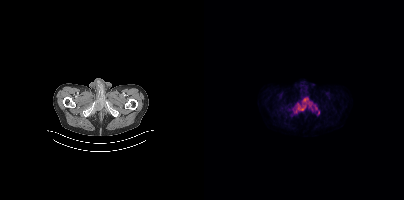
Coordinates are pixels of the whole 404×200 image, on the PET (right) panel. PSMA-avid tumor lesion bounding boxes:
| # | x0 | y0 | x1 | y1 |
|---|---|---|---|---|
| 1 | 293 | 97 | 317 | 113 |
Small PSMA-avid focus (2 to 4 PET voxels across) near (center x, center y): (318, 112).
Two-panel axial: CT | PSMA PET, 18F-PSMA tracer. PET matrix 200×200, 4.1 mm in-plane voxel size.